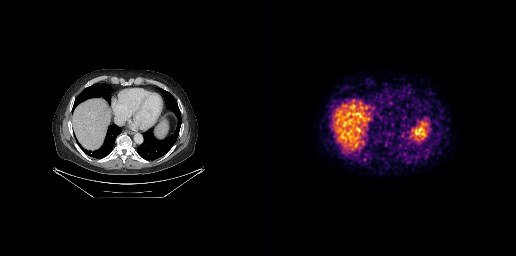
Negative for PSMA-avid disease on this slice.